modality: PSMA PET/CT | tracer: 68Ga | view: axial | PET matrix: 256×256
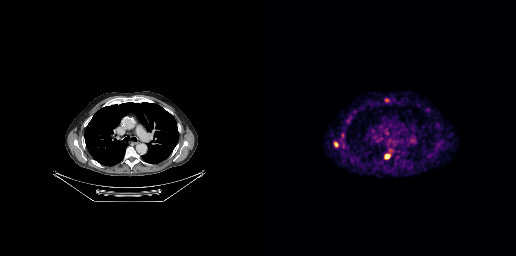
Coordinates are pixels of the whole 516×256 image, on the PET (right) panel. PSMA-avid tumor lesion bounding boxes (x0, y0)-(x1, y1): (385, 154)-(389, 158) | (347, 116)-(350, 122) | (334, 142)-(337, 146).